modality: PSMA PET/CT | tracer: [18F]PSMA-1007 | view: axial | PET matrix: 200×200
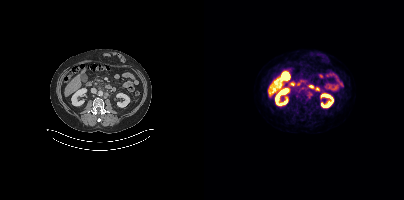
Coordinates are pixels of the whole 404×200 image, on the PET (right) panel. PSMA-avid tumor lesion bounding box (x0, y0)-(x1, y1): (306, 96)-(311, 100). Small PSMA-avid focus (2 to 4 PET voxels across) near (center x, center y): (297, 95).